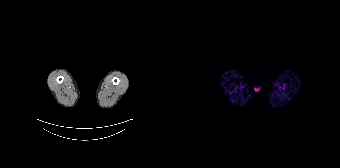
This slice has no annotated PSMA-avid lesion.